Technique: Paired axial CT (left) and PSMA PET (right), 18F tracer. acquired on Siemens Biograph mCT Flow 20.
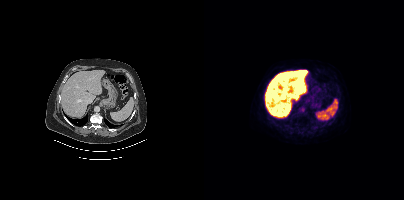
Findings: This slice has no annotated PSMA-avid lesion.